- Left: CT. Right: PSMA PET, same axial level, 18F tracer
- PET matrix 200×200, 4.1 mm in-plane voxel size
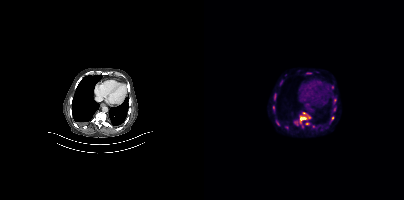
Findings: Coordinates are pixels of the whole 404×200 image, on the PET (right) panel. (showing 8 of 12 foci) PSMA-avid tumor lesion bounding boxes (x0, y0)-(x1, y1): (294, 112)-(310, 125); (331, 116)-(334, 120); (305, 122)-(309, 124); (333, 107)-(335, 111); (274, 94)-(275, 98). Small PSMA-avid foci (2 to 4 PET voxels across) near (center x, center y): (332, 87); (281, 82); (273, 107).